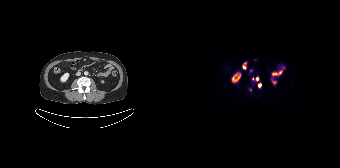
- Two-panel axial: CT | PSMA PET, [18F]PSMA-1007 tracer
Findings: Coordinates are pixels of the whole 340×168 image, on the PET (right) panel. PSMA-avid tumor lesion bounding box (x0,y0,x1,y1): [258,83,261,87]. Small PSMA-avid foci (2 to 4 PET voxels across) near (center x, center y): (257, 78), (250, 90), (252, 78).